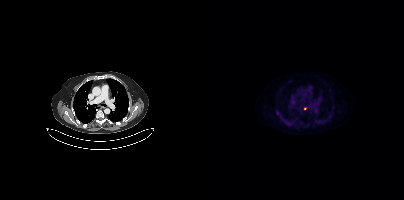
Coordinates are pixels of the whole 404×200 image, on the PET (right) panel. Small PSMA-avid foci (2 to 4 PET voxels across) near (center x, center y): (304, 108) | (276, 112).
modality: PSMA PET/CT | tracer: 18F | view: axial